Paired axial CT (left) and PSMA PET (right), [18F]PSMA-1007 tracer. PET matrix 200×200, 4.1 mm in-plane voxel size.
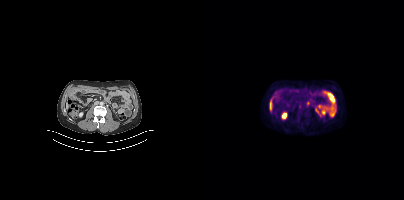
Coordinates are pixels of the whole 404×200 image, on the PET (right) panel. (showing 1 of 2 foci) Small PSMA-avid focus (2 to 4 PET voxels across) near (center x, center y): (307, 103).